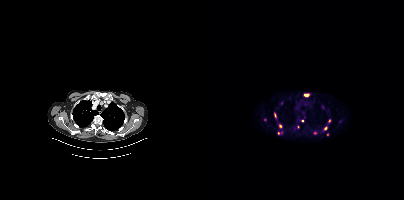
Coordinates are pixels of the whole 404×200 image, on the PET (right) panel. PSMA-avid tumor lesion bounding boxes (x0,y0,x1,y1): [304,94,308,96] [274,113,276,117]. Small PSMA-avid foci (2 to 4 PET voxels across) near (center x, center y): (329, 120) (325, 128) (280, 126) (278, 133) (302, 120) (264, 119) (327, 134) (298, 126) (314, 132).